Two-panel axial: CT | PSMA PET, [18F]PSMA-1007 tracer. Slice 239 of 395.
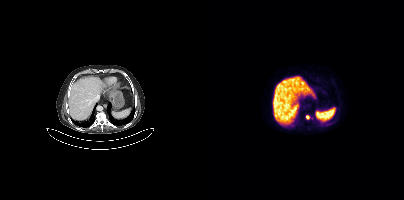
Coordinates are pixels of the whole 404×200 image, on the PET (right) panel. Small PSMA-avid focus (2 to 4 PET voxels across) near (center x, center y): (307, 117).